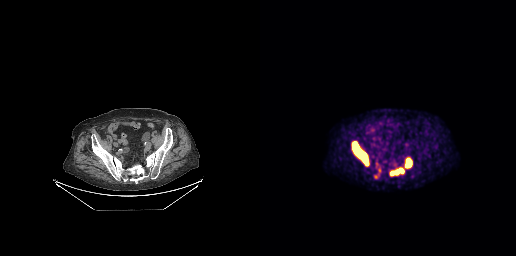
Findings: Coordinates are pixels of the whole 516×256 image, on the PET (right) panel. PSMA-avid tumor lesion bounding boxes (x1, y1, x2, y2): x1=352 y1=141 x2=368 y2=165; x1=389 y1=167 x2=404 y2=175; x1=405 y1=157 x2=412 y2=168. Small PSMA-avid focus (2 to 4 PET voxels across) near (center x, center y): (375, 176).
- Two-panel axial: CT | PSMA PET, [18F]PSMA-1007 tracer